Left: CT. Right: PSMA PET, same axial level, 18F-PSMA tracer. Acquired on Siemens Biograph mCT Flow 20.
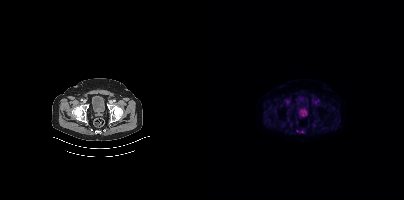
Only PSMA-avid lesion pieces thinner than 2 PET voxels on this slice (not listed).